modality: PSMA PET/CT | tracer: 18F | view: axial | PET matrix: 200×200
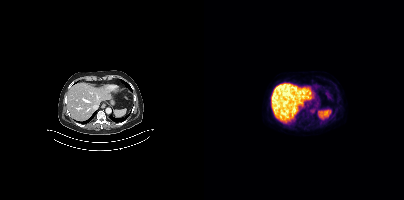
No tumor lesions annotated on this slice.